modality: PSMA PET/CT | tracer: [18F]PSMA-1007 | view: axial | PET matrix: 200×200
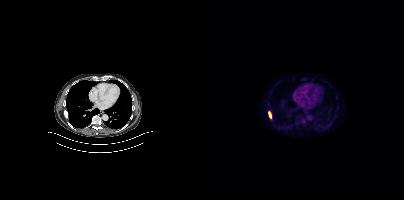
Coordinates are pixels of the whole 404×200 image, on the PET (right) panel. PSMA-avid tumor lesion bounding box (x0,y0,x1,y1): [268,111,271,118].